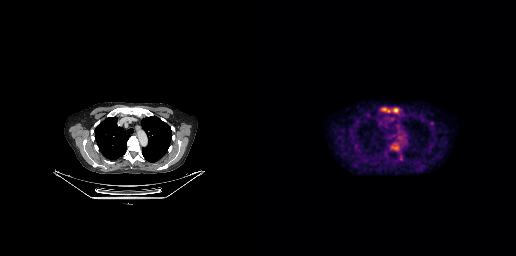
{"modality":"PSMA PET/CT","view":"axial","tracer":"18F","image_size":[516,256],"boxes_on":"pet_panel","coord_format":"x0,y0,x1,y1","lesion_bboxes":[[393,108,398,112],[382,108,389,112],[392,147,398,149]]}